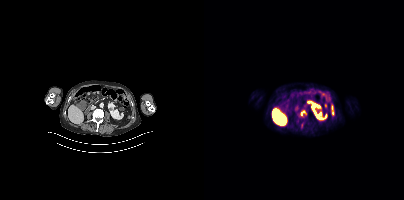
{"image_size":[404,200],"boxes_on":"pet_panel","coord_format":"x0,y0,x1,y1","lesion_bboxes":[[331,105,334,115],[301,111,305,115]],"modality":"PSMA PET/CT","view":"axial","tracer":"18F"}